Technique: Paired axial CT (left) and PSMA PET (right), 18F tracer. PET matrix 200×200, 4.1 mm in-plane voxel size.
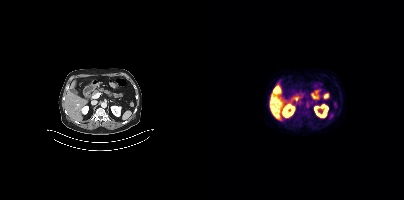
Findings: No tumor lesions annotated on this slice.